- Paired axial CT (left) and PSMA PET (right), [18F]PSMA-1007 tracer
- slice position z = 480 mm
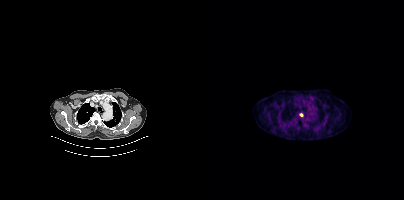
Findings: Coordinates are pixels of the whole 404×200 image, on the PET (right) panel. Small PSMA-avid focus (2 to 4 PET voxels across) near (center x, center y): (301, 115).